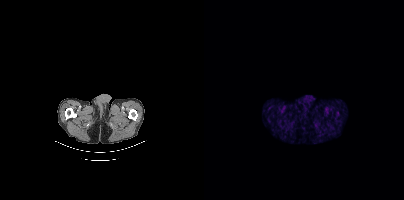
{"modality":"PSMA PET/CT","view":"axial","tracer":"18F-PSMA","image_size":[404,200],"boxes_on":"pet_panel","coord_format":"x0,y0,x1,y1","psma_avid_lesions":false}